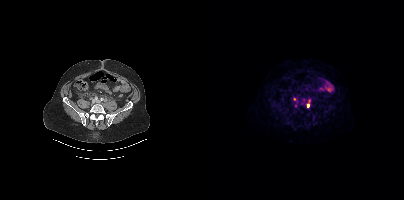
{"modality":"PSMA PET/CT","view":"axial","tracer":"18F-PSMA","image_size":[404,200],"boxes_on":"pet_panel","coord_format":"x0,y0,x1,y1","partial":true,"lesion_bboxes":[],"small_foci_centers":[[294,99],[308,105]]}